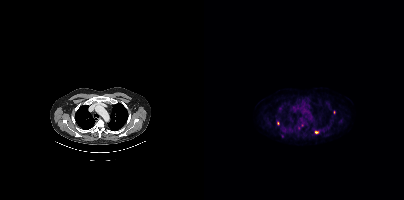
Technique: Paired axial CT (left) and PSMA PET (right), 18F tracer. acquired on Siemens Biograph mCT Flow 20. slice position z = -1065 mm.
Findings: Coordinates are pixels of the whole 404×200 image, on the PET (right) panel. (showing 4 of 5 foci) Small PSMA-avid foci (2 to 4 PET voxels across) near (center x, center y): (278, 123) / (302, 125) / (316, 132) / (298, 128).